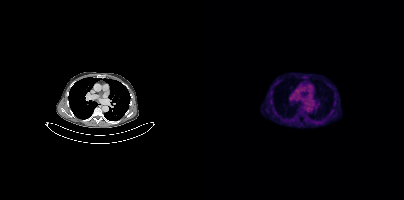
Only PSMA-avid lesion pieces thinner than 2 PET voxels on this slice (not listed).